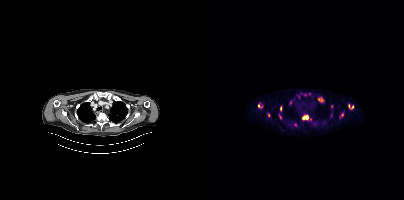
modality: PSMA PET/CT | tracer: 18F | view: axial
Coordinates are pixels of the whole 404×200 image, on the PET (right) panel. (showing 10 of 12 foci) PSMA-avid tumor lesion bounding boxes (x0, y0)-(x1, y1): (302, 115)-(308, 119) / (318, 97)-(323, 102) / (348, 104)-(353, 109) / (289, 100)-(292, 104) / (340, 113)-(343, 117) / (279, 114)-(281, 118) / (280, 106)-(281, 110). Small PSMA-avid foci (2 to 4 PET voxels across) near (center x, center y): (258, 106) / (295, 124) / (268, 115).